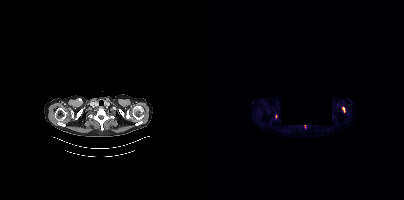
Findings: Coordinates are pixels of the whole 404×200 image, on the PET (right) panel. (showing 1 of 2 foci) PSMA-avid tumor lesion bounding box (x1, y1, x2, y2): x1=342 y1=107 x2=344 y2=112.
- any black rectangle here is a de-identification mask
- Paired axial CT (left) and PSMA PET (right), 18F tracer
- slice position z = -370 mm
- PET matrix 200×200, 4.1 mm in-plane voxel size